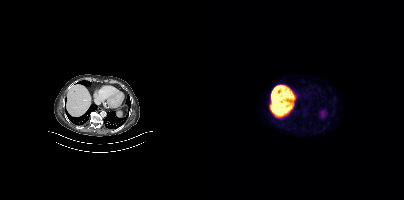
- Two-panel axial: CT | PSMA PET, [18F]PSMA-1007 tracer
Findings: Coordinates are pixels of the whole 404×200 image, on the PET (right) panel. Small PSMA-avid focus (2 to 4 PET voxels across) near (center x, center y): (323, 128).